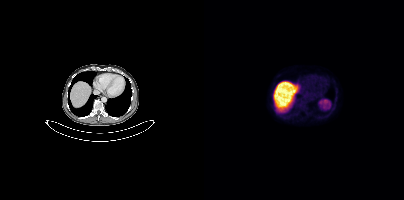
Negative for PSMA-avid disease on this slice. Two-panel axial: CT | PSMA PET, [18F]PSMA-1007 tracer. PET matrix 200×200, 4.1 mm in-plane voxel size.